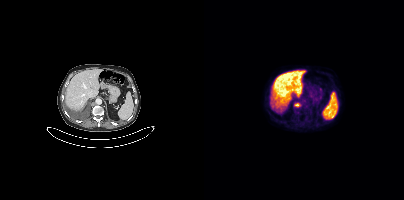
Coordinates are pixels of the whole 404×200 image, on the PET (right) panel. PSMA-avid tumor lesion bounding box (x0, y0)-(x1, y1): (294, 103)-(300, 106).
modality: PSMA PET/CT | tracer: 18F | view: axial